- Left: CT. Right: PSMA PET, same axial level, 18F-PSMA tracer
- acquired on Siemens Biograph mCT Flow 20
- slice 314 of 403
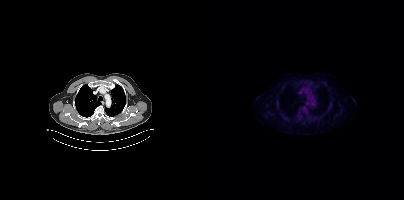
Findings: Negative for PSMA-avid disease on this slice.